Left: CT. Right: PSMA PET, same axial level, 18F tracer. Slice position z = -10 mm. PET matrix 200×200, 4.1 mm in-plane voxel size.
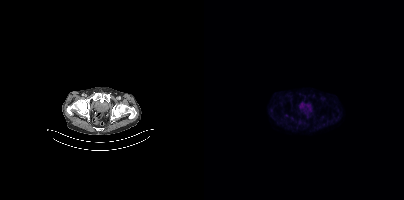
This slice has no annotated PSMA-avid lesion.